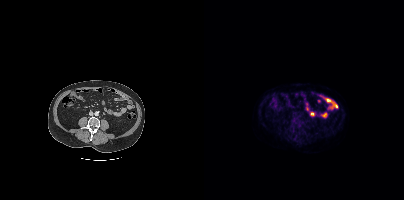
- Left: CT. Right: PSMA PET, same axial level, 18F tracer
- acquired on Siemens Biograph mCT Flow 20
Findings: No tumor lesions annotated on this slice.